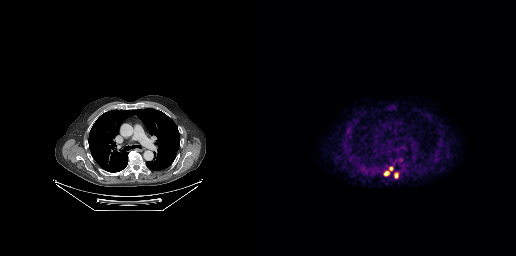
Coordinates are pixels of the whole 516×256 image, on the PET (right) panel. PSMA-avid tumor lesion bounding boxes (x1, y1, x2, y2): x1=384 y1=171 x2=388 y2=175 / x1=395 y1=173 x2=397 y2=177. Small PSMA-avid focus (2 to 4 PET voxels across) near (center x, center y): (391, 168).